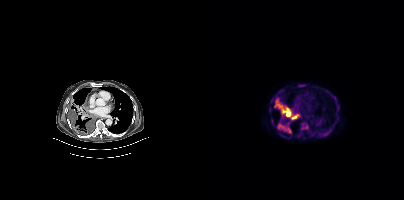
Coordinates are pixels of the whole 404×200 image, on the PET (right) panel. (showing 3 of 5 foci) PSMA-avid tumor lesion bounding boxes (x0, y0)-(x1, y1): (274, 99)-(298, 119) | (301, 122)-(308, 129) | (279, 125)-(290, 132).